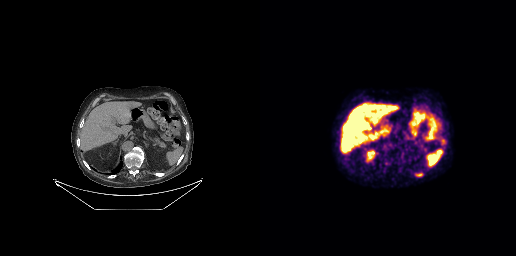
Technique: Paired axial CT (left) and PSMA PET (right), 18F-PSMA tracer. PET matrix 256×256, 2.7 mm in-plane voxel size.
Findings: Coordinates are pixels of the whole 516×256 image, on the PET (right) panel. PSMA-avid tumor lesion bounding box (x1, y1, x2, y2): x1=415 y1=172 x2=423 y2=176.